- Paired axial CT (left) and PSMA PET (right), 18F-PSMA tracer
- acquired on Siemens Biograph mCT Flow 20
- PET matrix 200×200, 4.1 mm in-plane voxel size
- head region blanked for anonymization (face removed)
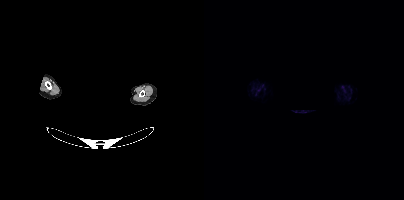
Findings: No tumor lesions annotated on this slice.